Technique: Left: CT. Right: PSMA PET, same axial level, [68Ga]Ga-PSMA-11 tracer.
Note: The head region is masked for de-identification.
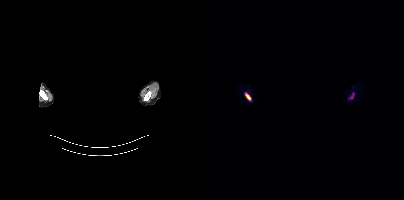
Findings: Coordinates are pixels of the whole 404×200 image, on the PET (right) panel. PSMA-avid tumor lesion bounding boxes (x0, y0)-(x1, y1): (245, 92)-(251, 100) | (348, 95)-(353, 99).